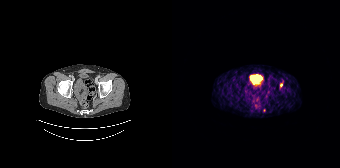
{"image_size":[340,168],"boxes_on":"pet_panel","coord_format":"x0,y0,x1,y1","lesion_bboxes":[],"small_foci_centers":[[281,84]],"modality":"PSMA PET/CT","view":"axial","tracer":"68Ga-PSMA"}